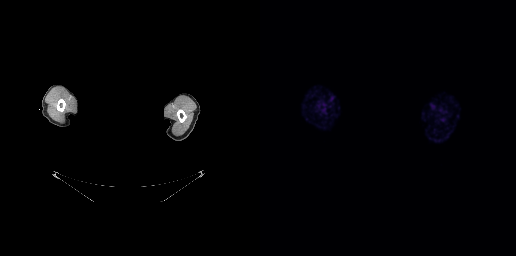
A rectangular block over the head has been blanked out for de-identification.
Negative for PSMA-avid disease on this slice.